modality: PSMA PET/CT | tracer: 18F-PSMA | view: axial
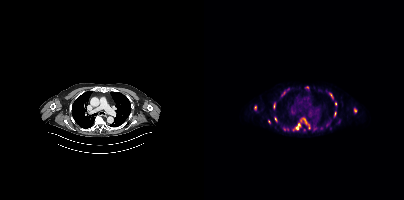
Coordinates are pixels of the whole 404×200 image, on the PET (right) panel. (showing 10 of 17 foci) PSMA-avid tumor lesion bounding boxes (x0, y0)-(x1, y1): (295, 123)-(300, 129); (329, 93)-(333, 98); (354, 108)-(356, 112); (282, 91)-(285, 95); (334, 112)-(336, 116); (303, 118)-(306, 123); (275, 117)-(276, 121). Small PSMA-avid foci (2 to 4 PET voxels across) near (center x, center y): (335, 103); (307, 87); (255, 107).